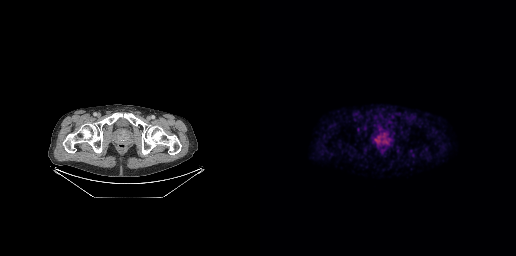
Coordinates are pixels of the whole 516×256 image, on the PET (right) panel. PSMA-avid tumor lesion bounding box (x0,y0,x1,y1): [375,132,390,145].